Technique: Paired axial CT (left) and PSMA PET (right), 18F tracer. slice 367 of 415.
Note: Face de-identified by blanking a block of the head.
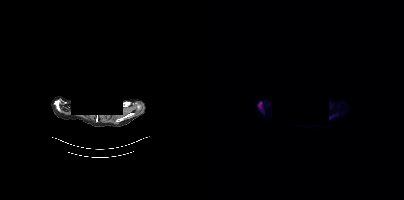
Findings: Coordinates are pixels of the whole 404×200 image, on the PET (right) panel. PSMA-avid tumor lesion bounding box (x0, y0)-(x1, y1): (259, 102)-(261, 107).